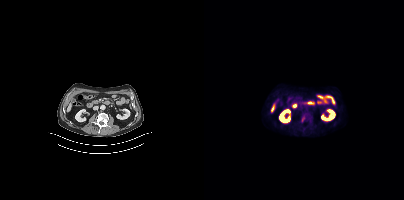
{"modality":"PSMA PET/CT","view":"axial","tracer":"18F","image_size":[404,200],"boxes_on":"pet_panel","coord_format":"x0,y0,x1,y1","lesion_bboxes":[],"small_foci_centers":[[303,118]]}